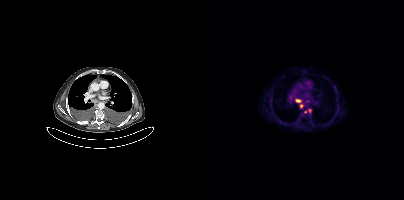
{"modality":"PSMA PET/CT","view":"axial","tracer":"18F-PSMA","image_size":[404,200],"boxes_on":"pet_panel","coord_format":"x0,y0,x1,y1","lesion_bboxes":[[295,99,301,102],[308,109,311,113]],"small_foci_centers":[[301,105],[305,112],[307,101]]}